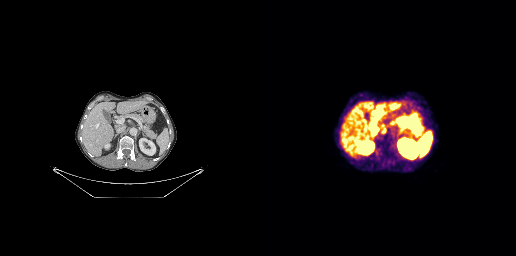
Coordinates are pixels of the whole 516×256 image, on the PET (right) panel. PSMA-avid tumor lesion bounding box (x0, y0)-(x1, y1): (379, 126)-(386, 134).